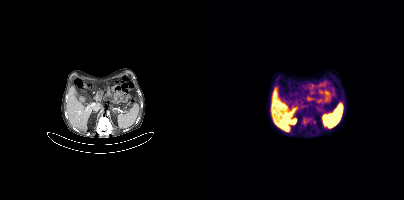
modality: PSMA PET/CT | tracer: 18F-PSMA | view: axial | PET matrix: 200×200
Coordinates are pixels of the whole 404×200 image, on the PET (right) panel. PSMA-avid tumor lesion bounding box (x0, y0)-(x1, y1): (302, 116)-(315, 126).